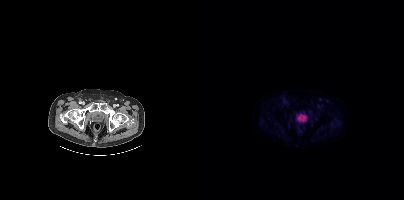
Coordinates are pixels of the whole 404×200 image, on the PET (right) panel. Small PSMA-avid focus (2 to 4 PET voxels across) near (center x, center y): (320, 99). Left: CT. Right: PSMA PET, same axial level, 18F-PSMA tracer. Slice position z = -1563 mm. PET matrix 200×200, 4.1 mm in-plane voxel size.